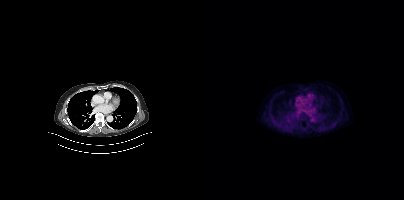
No tumor lesions annotated on this slice.